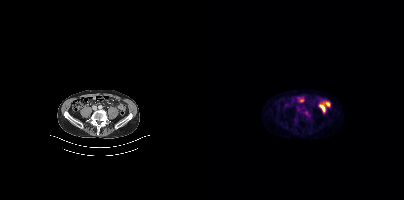
Coordinates are pixels of the whole 404×200 image, on the PET (right) panel. Small PSMA-avid focus (2 to 4 PET voxels across) near (center x, center y): (306, 112).